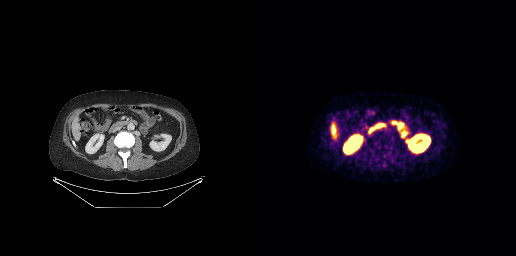
modality: PSMA PET/CT | tracer: 18F-PSMA | view: axial | PET matrix: 256×256
Negative for PSMA-avid disease on this slice.